modality: PSMA PET/CT | tracer: [68Ga]Ga-PSMA-11 | view: axial
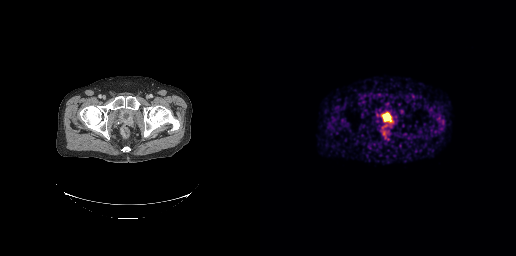
Coordinates are pixels of the whole 516×256 image, on the PET (right) panel. PSMA-avid tumor lesion bounding box (x1, y1, x2, y2): x1=383 y1=115 x2=392 y2=121.